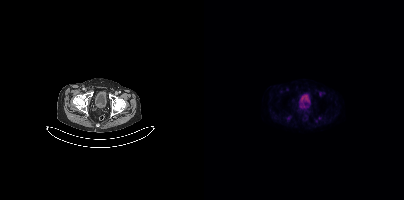
No tumor lesions annotated on this slice.